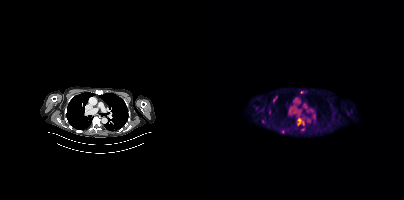
Coordinates are pixels of the whole 404×200 image, on the PET (right) panel. PSMA-avid tumor lesion bounding boxes:
| # | x0 | y0 | x1 | y1 |
|---|---|---|---|---|
| 1 | 298 | 119 | 304 | 125 |
Small PSMA-avid focus (2 to 4 PET voxels across) near (center x, center y): (302, 129).
Two-panel axial: CT | PSMA PET, 18F-PSMA tracer. Acquired on Siemens Biograph mCT Flow 20.